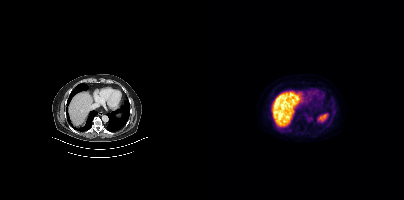
Findings: Negative for PSMA-avid disease on this slice.
- Two-panel axial: CT | PSMA PET, 18F tracer
- slice position z = -436 mm
- PET matrix 200×200, 4.1 mm in-plane voxel size